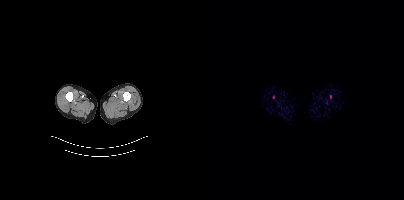
Coordinates are pixels of the whole 404×200 image, on the PET (right) panel. Small PSMA-avid foci (2 to 4 PET voxels across) near (center x, center y): (330, 96) | (273, 97).
modality: PSMA PET/CT | tracer: 18F-PSMA | view: axial | PET matrix: 200×200